Technique: Two-panel axial: CT | PSMA PET, [18F]PSMA-1007 tracer. acquired on GE Discovery 690.
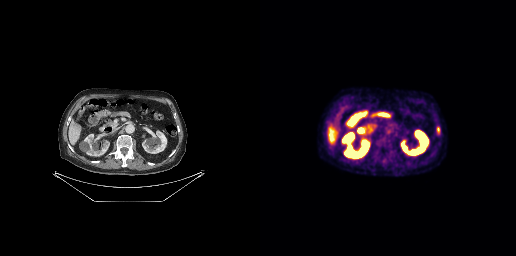
Findings: Coordinates are pixels of the whole 516×256 image, on the PET (right) panel. Small PSMA-avid focus (2 to 4 PET voxels across) near (center x, center y): (438, 128).